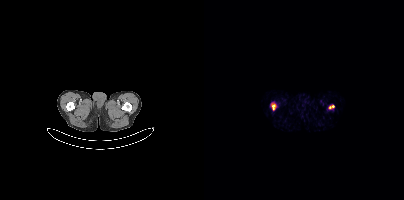
Technique: Paired axial CT (left) and PSMA PET (right), 68Ga-PSMA tracer. acquired on Siemens Biograph mCT Flow 20. slice position z = -1189 mm.
Findings: Coordinates are pixels of the whole 404×200 image, on the PET (right) panel. PSMA-avid tumor lesion bounding boxes (x0,y0,x1,y1): [272,104,275,109], [329,105,334,108].